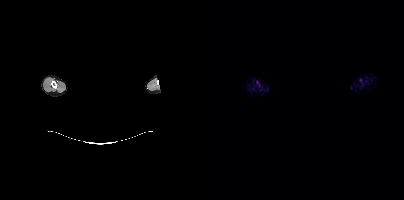
A rectangle over the head was blacked out to remove identifiable facial features.
No PSMA-avid tumor lesions on this slice.